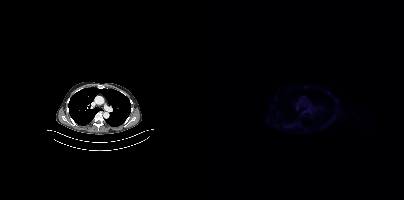
{"image_size":[404,200],"boxes_on":"pet_panel","coord_format":"x0,y0,x1,y1","psma_avid_lesions":false,"modality":"PSMA PET/CT","view":"axial","tracer":"18F"}